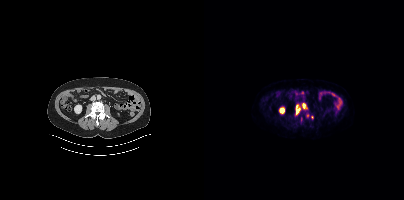
- Two-panel axial: CT | PSMA PET, 18F-PSMA tracer
- acquired on Siemens Biograph mCT Flow 20
- PET matrix 200×200, 4.1 mm in-plane voxel size
Findings: Coordinates are pixels of the whole 404×200 image, on the PET (right) panel. (showing 2 of 3 foci) PSMA-avid tumor lesion bounding boxes (x0, y0)-(x1, y1): (296, 105)-(299, 114) | (303, 103)-(305, 108).